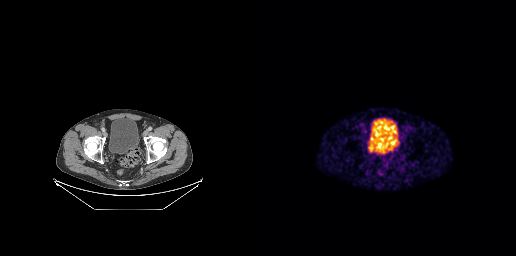
{"image_size":[516,256],"boxes_on":"pet_panel","coord_format":"x0,y0,x1,y1","lesion_bboxes":[[376,144,380,148]],"small_foci_centers":[[386,147]],"modality":"PSMA PET/CT","view":"axial","tracer":"68Ga-PSMA"}